Two-panel axial: CT | PSMA PET, 68Ga tracer.
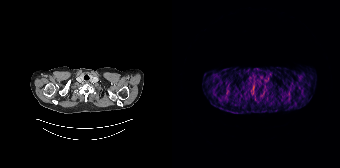
No tumor lesions annotated on this slice.